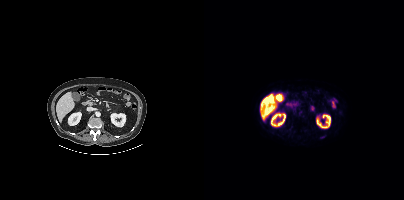
Findings: Coordinates are pixels of the whole 404×200 image, on the PET (right) panel. Small PSMA-avid focus (2 to 4 PET voxels across) near (center x, center y): (324, 135).
- Two-panel axial: CT | PSMA PET, [18F]PSMA-1007 tracer
- slice 279 of 508